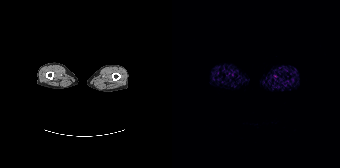
Findings: No tumor lesions annotated on this slice.
- Two-panel axial: CT | PSMA PET, [68Ga]Ga-PSMA-11 tracer
- slice 6 of 195